A rectangular block over the head has been blanked out for de-identification. Left: CT. Right: PSMA PET, same axial level, [18F]PSMA-1007 tracer. Slice position z = -840 mm.
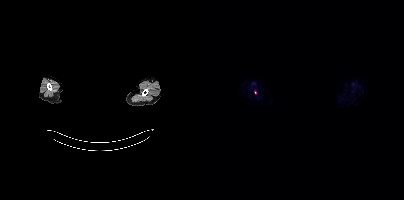
Coordinates are pixels of the whole 404×200 image, on the PET (right) panel. Small PSMA-avid focus (2 to 4 PET voxels across) near (center x, center y): (255, 92).